- Left: CT. Right: PSMA PET, same axial level, 18F tracer
- slice position z = -1558 mm
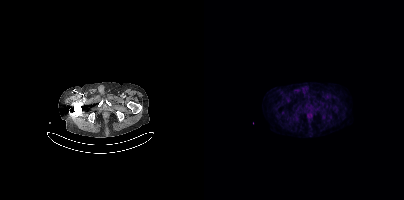
Findings: No tumor lesions annotated on this slice.